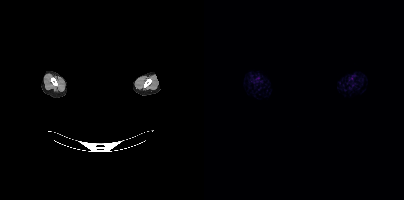
{"image_size":[404,200],"boxes_on":"pet_panel","coord_format":"x0,y0,x1,y1","psma_avid_lesions":false,"modality":"PSMA PET/CT","view":"axial","tracer":"18F-PSMA","redaction":"privacy mask over head"}